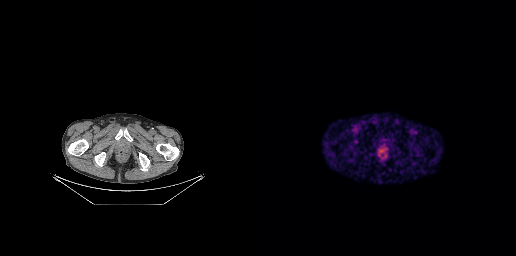
{"modality":"PSMA PET/CT","view":"axial","tracer":"68Ga","image_size":[516,256],"boxes_on":"pet_panel","coord_format":"x0,y0,x1,y1","lesion_bboxes":[[381,143,385,147]]}